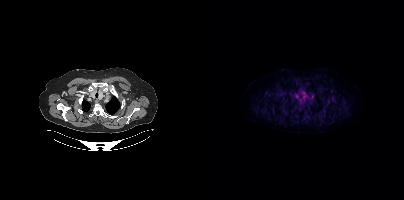
Coordinates are pixels of the whole 404×200 image, on the PET (right) panel. Small PSMA-avid focus (2 to 4 PET voxels across) near (center x, center y): (333, 98).